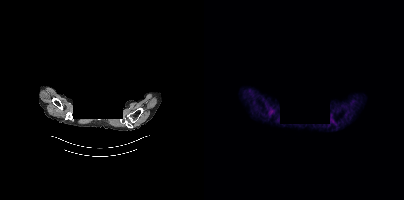
Technique: Left: CT. Right: PSMA PET, same axial level, 68Ga-PSMA tracer. acquired on Siemens Biograph mCT Flow 20.
Note: De-identified by setting a box covering the face to black before release.
Findings: Negative for PSMA-avid disease on this slice.